Left: CT. Right: PSMA PET, same axial level, [68Ga]Ga-PSMA-11 tracer. PET matrix 256×256, 2.7 mm in-plane voxel size.
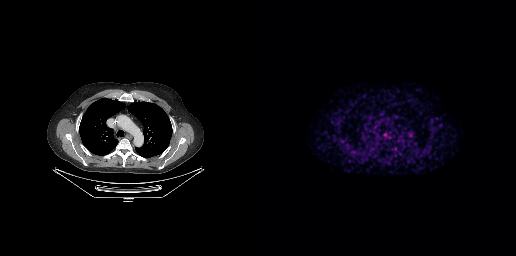
No tumor lesions annotated on this slice.